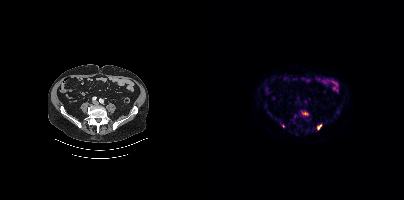
{"image_size":[404,200],"boxes_on":"pet_panel","coord_format":"x0,y0,x1,y1","lesion_bboxes":[[302,112,308,115],[318,125,321,129]],"small_foci_centers":[[283,125]],"modality":"PSMA PET/CT","view":"axial","tracer":"18F-PSMA"}